modality: PSMA PET/CT | tracer: [18F]PSMA-1007 | view: axial
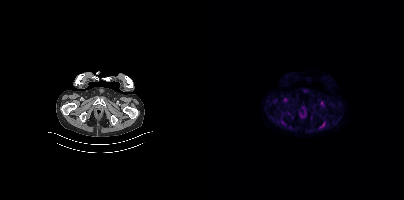
No tumor lesions annotated on this slice.